Two-panel axial: CT | PSMA PET, 18F-PSMA tracer. Slice position z = 117 mm. PET matrix 200×200, 4.1 mm in-plane voxel size.
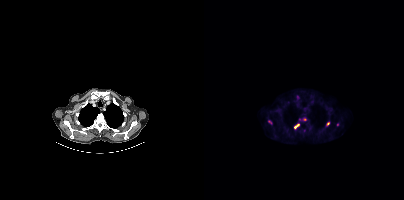
Coordinates are pixels of the whole 404×200 image, on the PET (right) panel. PSMA-avid tumor lesion bounding boxes (partial; 1 more focus not listed):
| # | x0 | y0 | x1 | y1 |
|---|---|---|---|---|
| 1 | 294 | 124 | 299 | 128 |
Small PSMA-avid foci (2 to 4 PET voxels across) near (center x, center y): (328, 123); (269, 122); (304, 119).